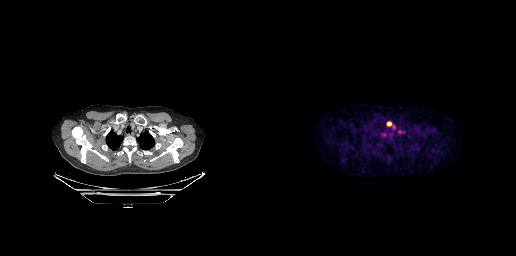
Findings: Coordinates are pixels of the whole 516×256 image, on the PET (right) panel. PSMA-avid tumor lesion bounding box (x0, y0)-(x1, y1): (387, 122)-(391, 125).
Technique: Paired axial CT (left) and PSMA PET (right), 18F tracer. PET matrix 256×256, 2.7 mm in-plane voxel size.